Left: CT. Right: PSMA PET, same axial level, [18F]PSMA-1007 tracer. Acquired on Siemens Biograph mCT Flow 20.
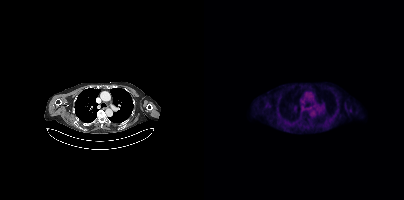
Negative for PSMA-avid disease on this slice.